Two-panel axial: CT | PSMA PET, 18F tracer. Acquired on Siemens Biograph 64-4R TruePoint. Slice position z = -796 mm.
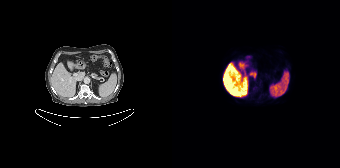
No tumor lesions annotated on this slice.